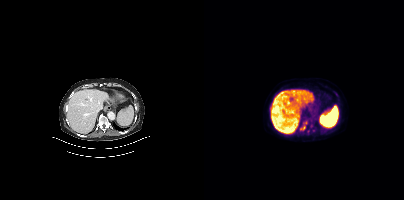
Coordinates are pixels of the whole 404×200 image, on the PET (right) panel. (showing 4 of 6 foci) Small PSMA-avid foci (2 to 4 PET voxels across) near (center x, center y): (308, 131); (311, 126); (303, 128); (313, 130).